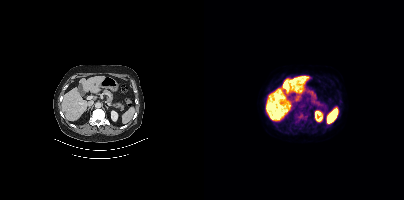
Coordinates are pixels of the whole 404×200 image, on the PET (right) panel. (showing 1 of 2 foci) PSMA-avid tumor lesion bounding box (x1, y1, x2, y2): x1=294 y1=111 x2=310 y2=123.